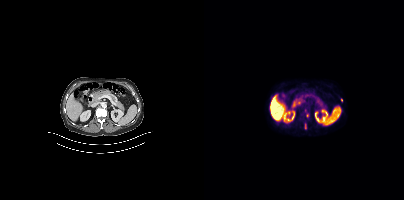
{"modality":"PSMA PET/CT","view":"axial","tracer":"18F-PSMA","image_size":[404,200],"boxes_on":"pet_panel","coord_format":"x0,y0,x1,y1","partial":true,"lesion_bboxes":[[305,123,306,128]],"small_foci_centers":[[307,115],[341,100]]}